Paired axial CT (left) and PSMA PET (right), [18F]PSMA-1007 tracer.
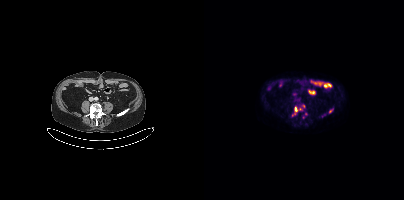
Coordinates are pixels of the whole 404×200 image, on the PET (right) panel. (showing 4 of 7 foci) PSMA-avid tumor lesion bounding boxes (x1, y1, x2, y2): x1=292 y1=112 x2=296 y2=116 / x1=329 y1=109 x2=333 y2=113 / x1=295 y1=107 x2=297 y2=111. Small PSMA-avid focus (2 to 4 PET voxels across) near (center x, center y): (305, 113).